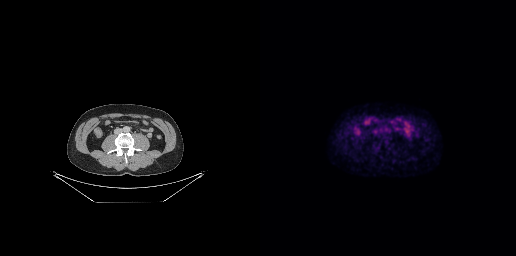
{"image_size":[516,256],"boxes_on":"pet_panel","coord_format":"x0,y0,x1,y1","psma_avid_lesions":false,"modality":"PSMA PET/CT","view":"axial","tracer":"18F-PSMA"}